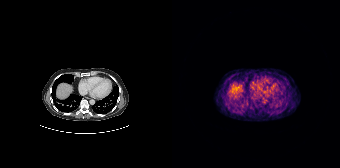
{"modality":"PSMA PET/CT","view":"axial","tracer":"[68Ga]Ga-PSMA-11","image_size":[340,168],"boxes_on":"pet_panel","coord_format":"x0,y0,x1,y1","psma_avid_lesions":false}